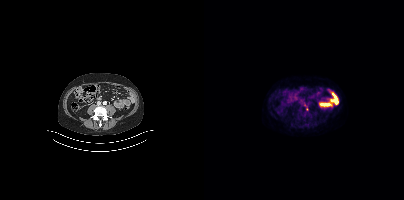
Findings: Only PSMA-avid lesion pieces thinner than 2 PET voxels on this slice (not listed).
- Paired axial CT (left) and PSMA PET (right), 18F tracer
- slice position z = -832 mm
- PET matrix 200×200, 4.1 mm in-plane voxel size